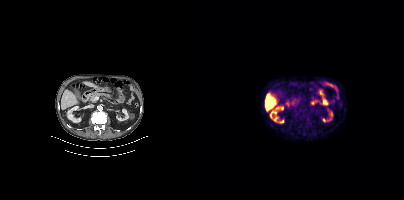
modality: PSMA PET/CT | tracer: 18F-PSMA | view: axial | PET matrix: 200×200
Negative for PSMA-avid disease on this slice.